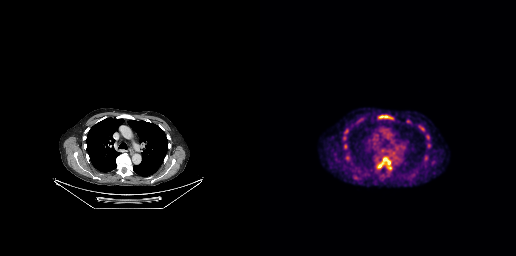
Findings: Coordinates are pixels of the whole 516×256 image, on the PET (right) panel. PSMA-avid tumor lesion bounding boxes (x0, y0)-(x1, y1): (377, 157)-(391, 169) / (379, 115)-(392, 118).
Technique: Paired axial CT (left) and PSMA PET (right), 18F-PSMA tracer. acquired on GE Discovery 690. slice 199 of 263. PET matrix 256×256, 2.7 mm in-plane voxel size.